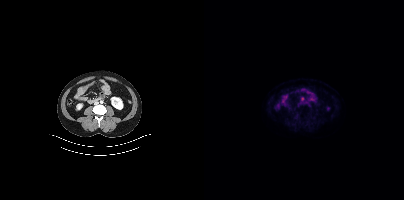
No tumor lesions annotated on this slice.